- Two-panel axial: CT | PSMA PET, [68Ga]Ga-PSMA-11 tracer
- slice position z = -1702 mm
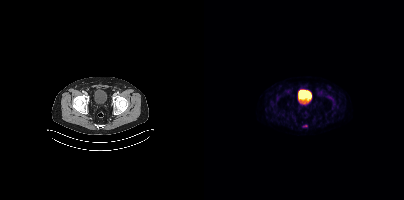
Findings: Coordinates are pixels of the whole 404×200 image, on the PET (right) panel. Small PSMA-avid focus (2 to 4 PET voxels across) near (center x, center y): (305, 125).